modality: PSMA PET/CT | tracer: 18F-PSMA | view: axial
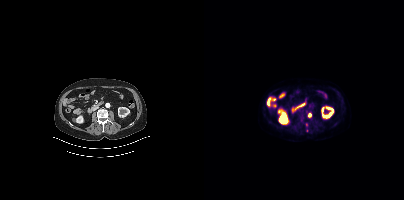
Coordinates are pixels of the whole 404×200 image, on the PET (right) panel. (showing 1 of 3 foci) PSMA-avid tumor lesion bounding box (x1, y1, x2, y2): x1=308 y1=113 x2=311 y2=117.